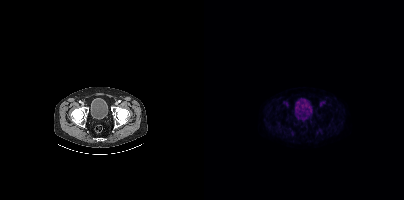
modality: PSMA PET/CT | tracer: 18F-PSMA | view: axial | PET matrix: 200×200
No tumor lesions annotated on this slice.